Left: CT. Right: PSMA PET, same axial level, 18F-PSMA tracer. Acquired on Siemens Biograph mCT Flow 20. PET matrix 200×200, 4.1 mm in-plane voxel size.
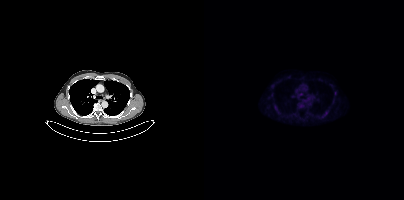
Coordinates are pixels of the whole 404×200 image, on the PET (right) panel. Small PSMA-avid focus (2 to 4 PET voxels across) near (center x, center y): (300, 93).